- Left: CT. Right: PSMA PET, same axial level, 18F tracer
- acquired on Siemens Biograph 64-4R TruePoint
- slice position z = -1252 mm
- PET matrix 168×168, 4.1 mm in-plane voxel size
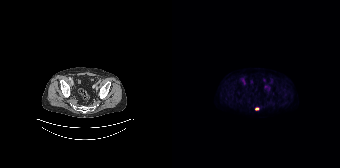
Findings: Coordinates are pixels of the whole 340×168 image, on the PET (right) panel. Small PSMA-avid focus (2 to 4 PET voxels across) near (center x, center y): (256, 109).